- Left: CT. Right: PSMA PET, same axial level, 18F-PSMA tracer
- acquired on Siemens Biograph mCT Flow 20
- PET matrix 200×200, 4.1 mm in-plane voxel size
- privacy masking over the head, with the pixels inside a rectangle set to black
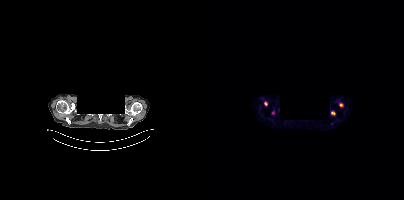
Findings: Coordinates are pixels of the whole 404×200 image, on the PET (right) panel. PSMA-avid tumor lesion bounding boxes (x1, y1, x2, y2): x1=331 y1=111 x2=335 y2=115 / x1=339 y1=103 x2=343 y2=107 / x1=264 y1=101 x2=267 y2=106. Small PSMA-avid focus (2 to 4 PET voxels across) near (center x, center y): (273, 113).